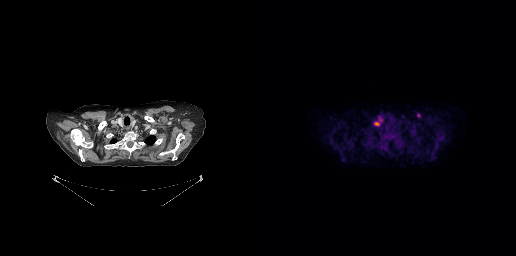
- Left: CT. Right: PSMA PET, same axial level, 18F-PSMA tracer
- acquired on GE Discovery 690
- PET matrix 256×256, 2.7 mm in-plane voxel size
Findings: Coordinates are pixels of the whole 516×256 image, on the PET (right) panel. PSMA-avid tumor lesion bounding box (x1, y1, x2, y2): x1=374 y1=117 x2=382 y2=126. Small PSMA-avid focus (2 to 4 PET voxels across) near (center x, center y): (418, 115).